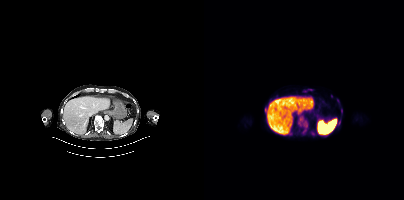
modality: PSMA PET/CT | tracer: 18F | view: axial | PET matrix: 200×200
Coordinates are pixels of the whole 404×200 image, on the PET (right) panel. (showing 8 of 12 foci) PSMA-avid tumor lesion bounding boxes (x0, y0)-(x1, y1): (298, 116)-(308, 133); (307, 88)-(313, 91); (265, 108)-(267, 112); (341, 109)-(342, 114). Small PSMA-avid foci (2 to 4 PET voxels across) near (center x, center y): (338, 100); (313, 133); (331, 96); (338, 124).